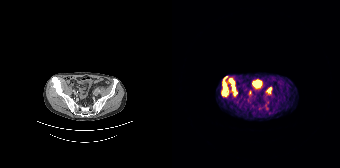
Paired axial CT (left) and PSMA PET (right), 68Ga tracer.
Coordinates are pixels of the whole 340×168 image, on the PET (right) panel. PSMA-avid tumor lesion bounding boxes (partial; 1 more focus not listed):
| # | x0 | y0 | x1 | y1 |
|---|---|---|---|---|
| 1 | 221 | 76 | 228 | 96 |
| 2 | 229 | 78 | 237 | 95 |
| 3 | 266 | 87 | 271 | 94 |
Small PSMA-avid focus (2 to 4 PET voxels across) near (center x, center y): (249, 92).